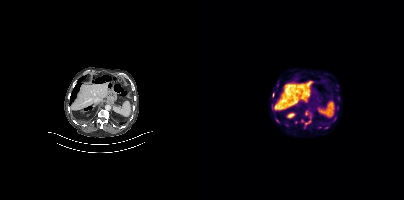
Coordinates are pixels of the whole 404×200 image, on the PET (right) panel. (showing 12 of 14 foci) PSMA-avid tumor lesion bounding boxes (x1, y1, x2, y2): x1=323 y1=123 x2=330 y2=129 / x1=305 y1=110 x2=311 y2=118 / x1=301 y1=119 x2=311 y2=127 / x1=275 y1=118 x2=281 y2=123 / x1=271 y1=109 x2=275 y2=114 / x1=284 y1=120 x2=286 y2=125 / x1=272 y1=92 x2=274 y2=97. Small PSMA-avid foci (2 to 4 PET voxels across) near (center x, center y): (335, 118) / (277, 85) / (277, 101) / (337, 108) / (336, 89).